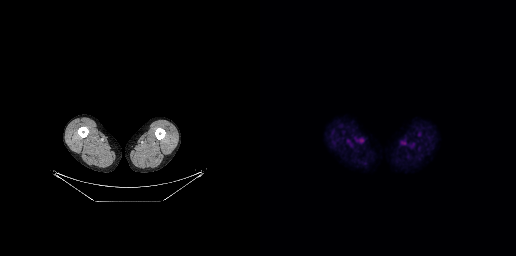
- Paired axial CT (left) and PSMA PET (right), 18F tracer
- acquired on GE Discovery 690
Findings: Negative for PSMA-avid disease on this slice.